Paired axial CT (left) and PSMA PET (right), [68Ga]Ga-PSMA-11 tracer. Acquired on Siemens Biograph 64-4R TruePoint. Slice position z = -1478 mm. PET matrix 168×168, 4.1 mm in-plane voxel size.
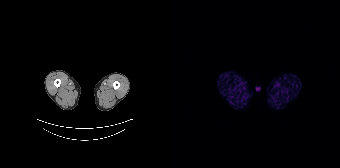
No PSMA-avid tumor lesions on this slice.